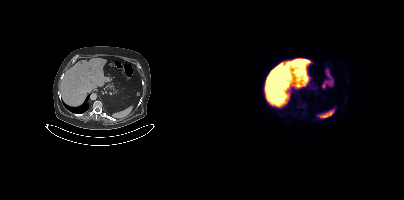
{"modality":"PSMA PET/CT","view":"axial","tracer":"[18F]PSMA-1007","image_size":[404,200],"boxes_on":"pet_panel","coord_format":"x0,y0,x1,y1","psma_avid_lesions":false}